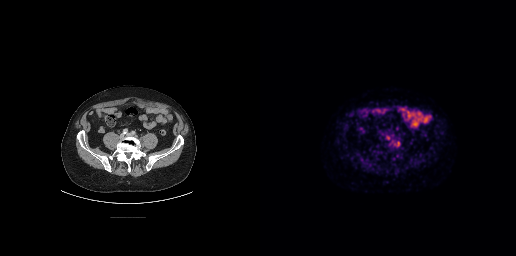
{"modality":"PSMA PET/CT","view":"axial","tracer":"18F-PSMA","image_size":[516,256],"boxes_on":"pet_panel","coord_format":"x0,y0,x1,y1","partial":true,"lesion_bboxes":[[394,142,399,146]],"small_foci_centers":[[392,141]]}